Technique: Two-panel axial: CT | PSMA PET, [18F]PSMA-1007 tracer. slice position z = -1568 mm.
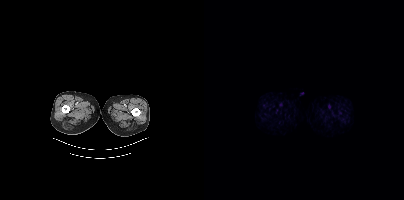
Findings: This slice has no annotated PSMA-avid lesion.